modality: PSMA PET/CT | tracer: 18F-PSMA | view: axial
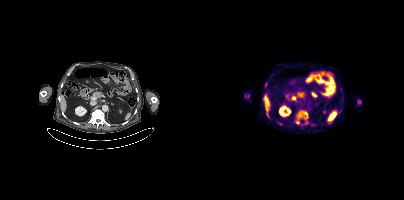
Coordinates are pixels of the whole 404×200 image, on the PET (right) panel. (showing 2 of 4 foci) PSMA-avid tumor lesion bounding box (x1, y1, x2, y2): x1=299 y1=111 x2=307 y2=118. Small PSMA-avid focus (2 to 4 PET voxels across) near (center x, center y): (297, 122).